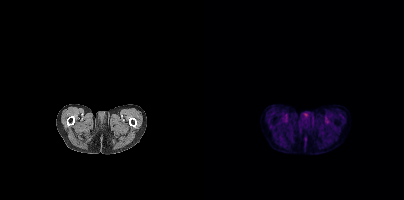
Technique: Two-panel axial: CT | PSMA PET, 18F-PSMA tracer.
Findings: No tumor lesions annotated on this slice.